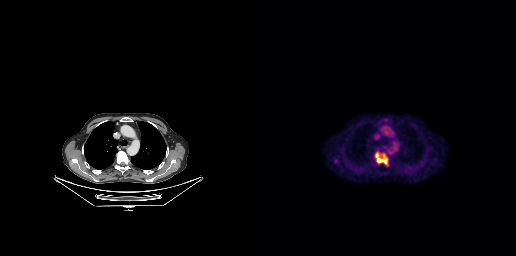
Findings: Coordinates are pixels of the whole 516×256 image, on the PET (right) panel. PSMA-avid tumor lesion bounding box (x1, y1, x2, y2): x1=377 y1=159 x2=386 y2=162. Small PSMA-avid focus (2 to 4 PET voxels across) near (center x, center y): (376, 155).
- Left: CT. Right: PSMA PET, same axial level, [18F]PSMA-1007 tracer
- acquired on GE Discovery 690
- PET matrix 256×256, 2.7 mm in-plane voxel size